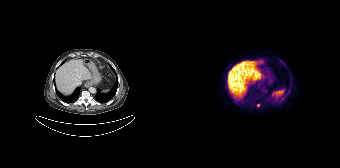
Findings: Coordinates are pixels of the whole 340×168 image, on the PET (right) panel. Small PSMA-avid focus (2 to 4 PET voxels across) near (center x, center y): (258, 105).
- Paired axial CT (left) and PSMA PET (right), 18F tracer
- PET matrix 168×168, 4.1 mm in-plane voxel size